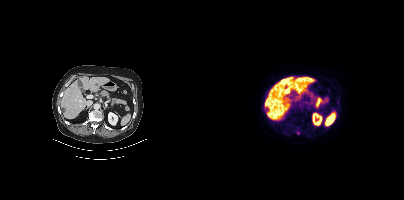
Coordinates are pixels of the whole 404×200 image, on the PET (right) panel. Small PSMA-avid focus (2 to 4 PET voxels across) near (center x, center y): (298, 133). Paired axial CT (left) and PSMA PET (right), 18F tracer. Slice 235 of 462.